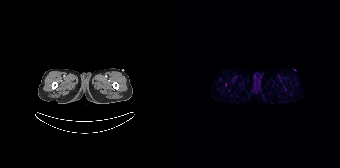
Coordinates are pixels of the whole 340×168 image, on the PET (right) panel. Small PSMA-avid focus (2 to 4 PET voxels across) near (center x, center y): (225, 84).